Two-panel axial: CT | PSMA PET, [18F]PSMA-1007 tracer. Acquired on Siemens Biograph mCT Flow 20. Slice position z = -894 mm. A rectangular privacy mask was applied before release.
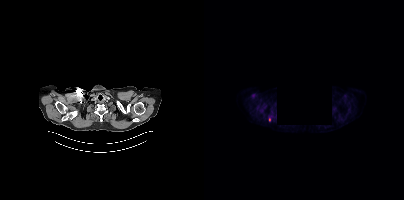
Coordinates are pixels of the whole 404×200 image, on the PET (right) panel. Small PSMA-avid focus (2 to 4 PET voxels across) near (center x, center y): (269, 119).